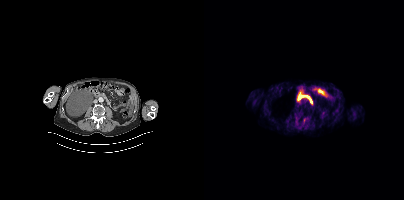
Only PSMA-avid lesion pieces thinner than 2 PET voxels on this slice (not listed).